modality: PSMA PET/CT | tracer: 18F-PSMA | view: axial | PET matrix: 200×200
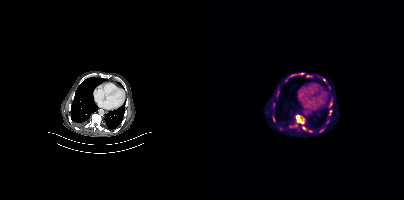
Coordinates are pixels of the whole 404×200 image, on the PET (right) panel. (showing 2 of 3 foci) PSMA-avid tumor lesion bounding box (x0,y0,x1,y1): [296,115,304,123]. Small PSMA-avid focus (2 to 4 PET voxels across) near (center x, center y): (304, 128).